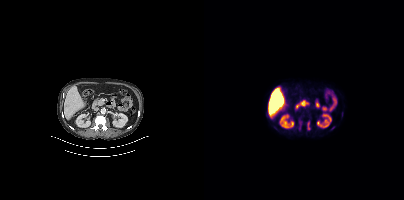
{"modality":"PSMA PET/CT","view":"axial","tracer":"18F-PSMA","image_size":[404,200],"boxes_on":"pet_panel","coord_format":"x0,y0,x1,y1","lesion_bboxes":[[307,121,310,130],[299,120,301,129]]}